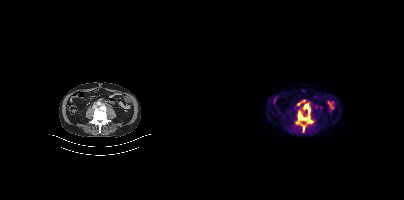
Coordinates are pixels of the whole 404×200 image, on the PET (right) panel. PSMA-avid tumor lesion bounding boxes:
| # | x0 | y0 | x1 | y1 |
|---|---|---|---|---|
| 1 | 296 | 104 | 312 | 123 |
| 2 | 301 | 124 | 304 | 131 |
Small PSMA-avid focus (2 to 4 PET voxels across) near (center x, center y): (298, 103).
Left: CT. Right: PSMA PET, same axial level, 18F tracer.